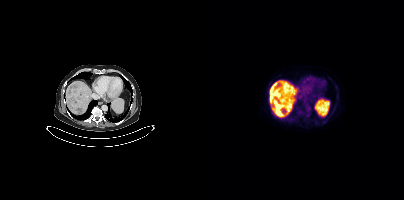
Findings: Coordinates are pixels of the whole 404×200 image, on the PET (right) panel. PSMA-avid tumor lesion bounding box (x1, y1, x2, y2): x1=270 y1=88 x2=278 y2=96.
Technique: Paired axial CT (left) and PSMA PET (right), 18F tracer. slice 263 of 431.